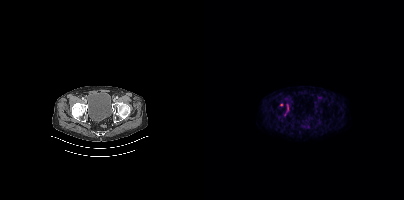
{"modality":"PSMA PET/CT","view":"axial","tracer":"18F-PSMA","image_size":[404,200],"boxes_on":"pet_panel","coord_format":"x0,y0,x1,y1","lesion_bboxes":[[287,104,288,110]],"small_foci_centers":[[281,104]]}